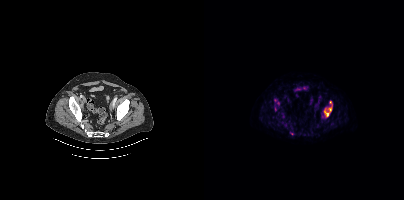
{"image_size":[404,200],"boxes_on":"pet_panel","coord_format":"x0,y0,x1,y1","partial":true,"lesion_bboxes":[[324,101,332,117]],"modality":"PSMA PET/CT","view":"axial","tracer":"18F-PSMA"}